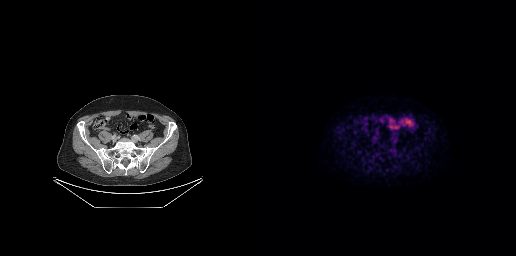
{"image_size":[516,256],"boxes_on":"pet_panel","coord_format":"x0,y0,x1,y1","lesion_bboxes":[],"small_foci_centers":[[392,137]],"modality":"PSMA PET/CT","view":"axial","tracer":"18F-PSMA"}